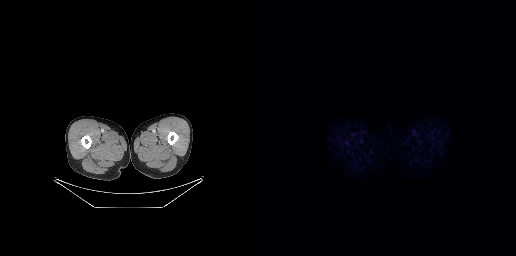
Left: CT. Right: PSMA PET, same axial level, 18F-PSMA tracer. Acquired on GE Discovery 690. PET matrix 256×256, 2.7 mm in-plane voxel size. This slice has no annotated PSMA-avid lesion.